Technique: Left: CT. Right: PSMA PET, same axial level, 18F-PSMA tracer.
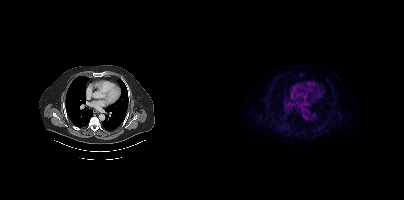
Findings: No tumor lesions annotated on this slice.